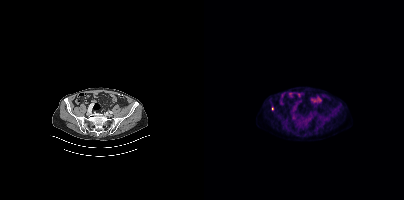
Left: CT. Right: PSMA PET, same axial level, 18F-PSMA tracer. Acquired on Siemens Biograph mCT Flow 20. Slice 138 of 442. Coordinates are pixels of the whole 404×200 image, on the PET (right) panel. Small PSMA-avid foci (2 to 4 PET voxels across) near (center x, center y): (272, 108) / (310, 118).